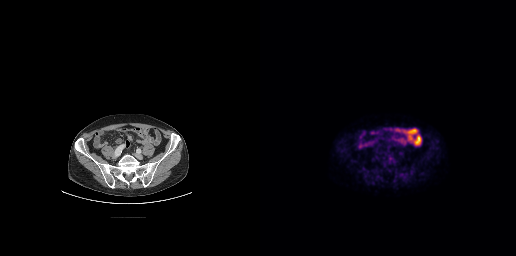
Technique: Two-panel axial: CT | PSMA PET, 18F-PSMA tracer. acquired on GE Discovery 690.
Findings: Coordinates are pixels of the whole 516×256 image, on the PET (right) panel. PSMA-avid tumor lesion bounding box (x0, y0)-(x1, y1): (388, 159)-(392, 163).